- Left: CT. Right: PSMA PET, same axial level, 18F-PSMA tracer
- acquired on Siemens Biograph mCT Flow 20
- PET matrix 200×200, 4.1 mm in-plane voxel size
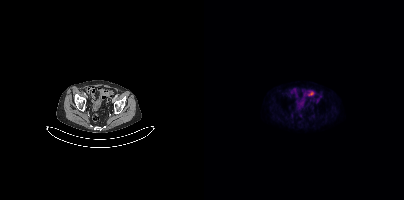
Findings: This slice has no annotated PSMA-avid lesion.